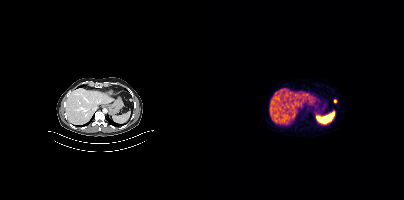
modality: PSMA PET/CT | tracer: 68Ga | view: axial | PET matrix: 200×200
Coordinates are pixels of the whole 404×200 image, on the PET (right) panel. Small PSMA-avid focus (2 to 4 PET voxels across) near (center x, center y): (335, 100).